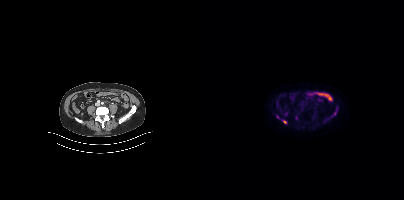
Coordinates are pixels of the whole 404×200 image, on the PET (right) panel. PSMA-avid tumor lesion bounding box (x1, y1, x2, y2): x1=333 y1=111 x2=336 y2=115. Small PSMA-avid foci (2 to 4 PET voxels across) near (center x, center y): (284, 122) | (277, 117) | (296, 117). Two-panel axial: CT | PSMA PET, 18F-PSMA tracer. Slice position z = -1352 mm. PET matrix 200×200, 4.1 mm in-plane voxel size.